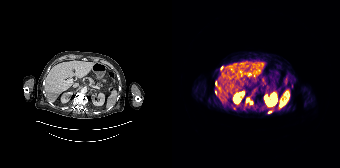
{"modality":"PSMA PET/CT","view":"axial","tracer":"68Ga","image_size":[340,168],"boxes_on":"pet_panel","coord_format":"x0,y0,x1,y1","lesion_bboxes":[[246,99,252,104],[215,90,216,94]],"small_foci_centers":[[269,111],[215,82],[221,67]]}